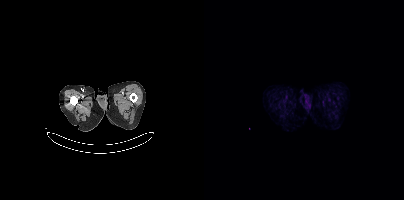
Findings: Negative for PSMA-avid disease on this slice.
- Two-panel axial: CT | PSMA PET, 18F-PSMA tracer
- acquired on Siemens Biograph mCT Flow 20